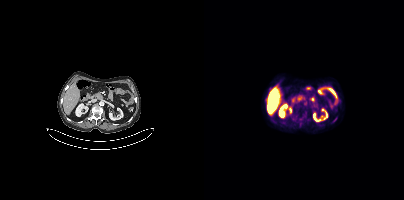
- Paired axial CT (left) and PSMA PET (right), 18F-PSMA tracer
- acquired on Siemens Biograph mCT Flow 20
Findings: This slice has no annotated PSMA-avid lesion.